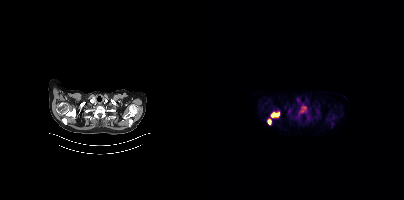
{"modality":"PSMA PET/CT","view":"axial","tracer":"[18F]PSMA-1007","image_size":[404,200],"boxes_on":"pet_panel","coord_format":"x0,y0,x1,y1","partial":true,"lesion_bboxes":[[271,112,279,117],[268,119,271,124],[302,107,307,113],[288,109,291,113]],"small_foci_centers":[[302,111]]}